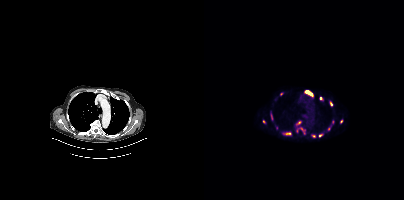
Coordinates are pixels of the whole 404×200 image, on the PET (right) panel. (showing 15 of 16 foci) PSMA-avid tumor lesion bounding boxes (x0,y0,x1,y1): [305,91,312,95] [284,132,290,134] [301,128,305,134] [271,114,272,119]. Small PSMA-avid foci (2 to 4 PET voxels across) near (center x, center y): (328, 128) (298, 122) (313, 136) (320, 135) (320, 98) (331, 104) (276, 128) (340, 121) (263, 121) (332, 122) (281, 93).